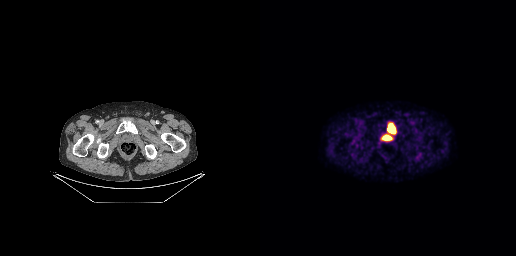
modality: PSMA PET/CT | tracer: 18F-PSMA | view: axial | PET matrix: 256×256
Coordinates are pixels of the whole 516×256 image, on the PET (right) panel. PSMA-avid tumor lesion bounding box (x0, y0)-(x1, y1): (389, 123)-(393, 126).